Paired axial CT (left) and PSMA PET (right), [18F]PSMA-1007 tracer. PET matrix 200×200, 4.1 mm in-plane voxel size.
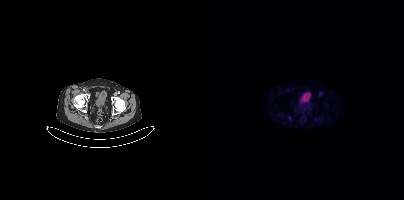
No tumor lesions annotated on this slice.